Two-panel axial: CT | PSMA PET, 18F tracer. PET matrix 256×256, 2.7 mm in-plane voxel size.
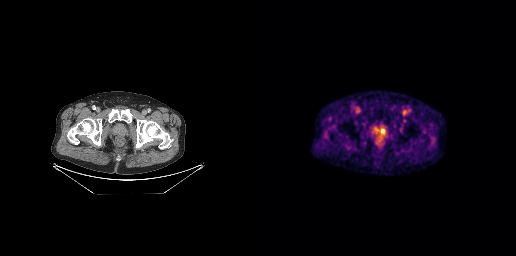
Coordinates are pixels of the whole 516×256 image, on the PET (right) panel. PSMA-avid tumor lesion bounding box (x1, y1, x2, y2): x1=380 y1=128 x2=385 y2=133.